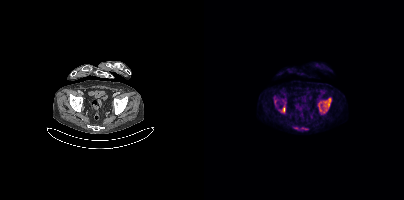
Coordinates are pixels of the whole 404×200 image, on the PET (right) panel. (showing 7 of 11 foci) PSMA-avid tumor lesion bounding boxes (x1, y1, x2, y2): x1=323 y1=98 x2=330 y2=107 | x1=282 y1=106 x2=285 y2=112 | x1=274 y1=97 x2=276 y2=105 | x1=319 y1=102 x2=321 y2=111. Small PSMA-avid foci (2 to 4 PET voxels across) near (center x, center y): (296, 127) | (306, 128) | (284, 103).
modality: PSMA PET/CT | tracer: 18F | view: axial